modality: PSMA PET/CT | tracer: 18F-PSMA | view: axial | deidentification: head region blanked (face removed)
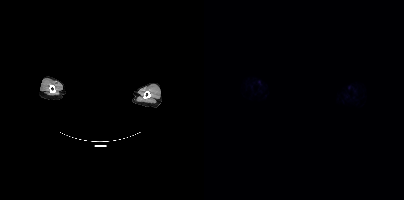
No tumor lesions annotated on this slice.